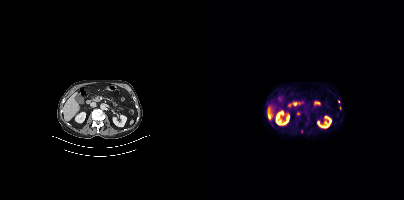
Findings: Coordinates are pixels of the whole 404×200 image, on the PET (right) panel. (showing 1 of 2 foci) Small PSMA-avid focus (2 to 4 PET voxels across) near (center x, center y): (338, 101).
Technique: Left: CT. Right: PSMA PET, same axial level, 18F tracer. acquired on Siemens Biograph mCT Flow 20. PET matrix 200×200, 4.1 mm in-plane voxel size.